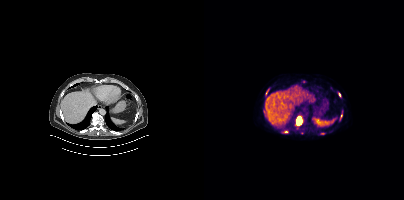
Left: CT. Right: PSMA PET, same axial level, 18F tracer. Slice 261 of 444. PET matrix 200×200, 4.1 mm in-plane voxel size.
Coordinates are pixels of the whole 404×200 image, on the PET (right) panel. PSMA-avid tumor lesion bounding boxes (partial; 1 more focus not listed):
| # | x0 | y0 | x1 | y1 |
|---|---|---|---|---|
| 1 | 296 | 118 | 302 | 125 |
Small PSMA-avid focus (2 to 4 PET voxels across) near (center x, center y): (339, 94).